modality: PSMA PET/CT | tracer: 18F | view: axial
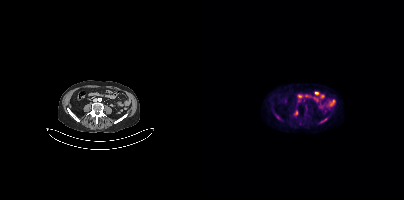
Coordinates are pixels of the whole 404×200 image, on the PET (right) panel. Small PSMA-avid focus (2 to 4 PET voxels across) near (center x, center y): (296, 112).